Left: CT. Right: PSMA PET, same axial level, [18F]PSMA-1007 tracer. Acquired on GE Discovery 690. Slice position z = -428 mm. PET matrix 256×256, 2.7 mm in-plane voxel size.
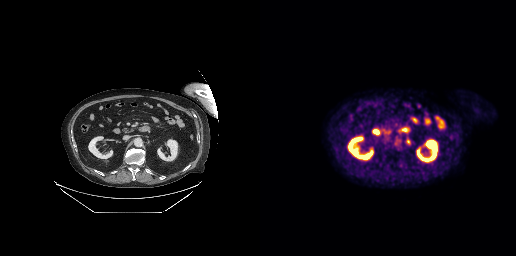
Coordinates are pixels of the whole 516×256 image, on the PET (right) panel. PSMA-avid tumor lesion bounding box (x0, y0)-(x1, y1): (406, 138)-(410, 144).